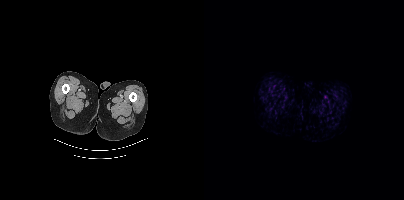
modality: PSMA PET/CT | tracer: [18F]PSMA-1007 | view: axial
This slice has no annotated PSMA-avid lesion.